Left: CT. Right: PSMA PET, same axial level, [18F]PSMA-1007 tracer. PET matrix 200×200, 4.1 mm in-plane voxel size.
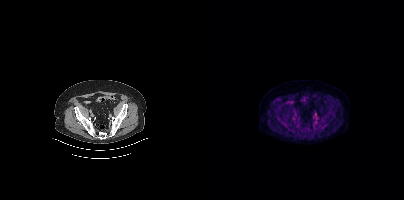
Only PSMA-avid lesion pieces thinner than 2 PET voxels on this slice (not listed).